Left: CT. Right: PSMA PET, same axial level, 68Ga tracer. Acquired on Siemens Biograph 64-4R TruePoint. Slice position z = -528 mm. PET matrix 168×168, 4.1 mm in-plane voxel size.
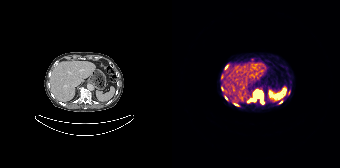
Coordinates are pixels of the whole 340×168 image, on the PET (right) panel. PSMA-avid tumor lesion bounding boxes (x1, y1, x2, y2): x1=247 y1=90 x2=263 y2=103 | x1=287 y1=90 x2=290 y2=95 | x1=234 y1=103 x2=238 y2=105. Small PSMA-avid foci (2 to 4 PET voxels across) near (center x, center y): (226, 97) | (280, 102) | (226, 67).